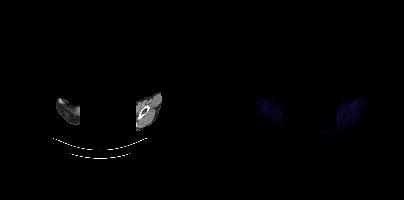
Technique: Left: CT. Right: PSMA PET, same axial level, [18F]PSMA-1007 tracer. acquired on Siemens Biograph mCT Flow 20. PET matrix 200×200, 4.1 mm in-plane voxel size.
Note: The face region was removed for patient privacy by blanking a rectangle over the head.
Findings: Negative for PSMA-avid disease on this slice.